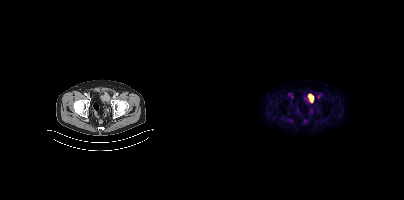
Findings: Coordinates are pixels of the whole 404×200 image, on the PET (right) panel. PSMA-avid tumor lesion bounding box (x1, y1, x2, y2): x1=287 y1=118 x2=292 y2=122.
Technique: Paired axial CT (left) and PSMA PET (right), 18F-PSMA tracer.